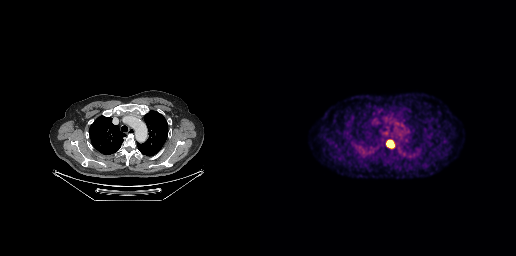
Coordinates are pixels of the whole 516×256 image, on the PET (right) panel. PSMA-avid tumor lesion bounding box (x1, y1, x2, y2): x1=386 y1=140 x2=394 y2=147.